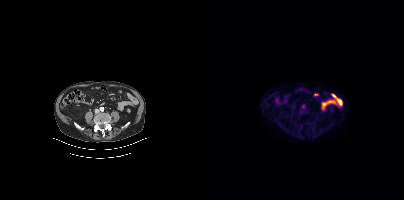
Findings: Negative for PSMA-avid disease on this slice.
Technique: Left: CT. Right: PSMA PET, same axial level, [18F]PSMA-1007 tracer. acquired on Siemens Biograph mCT Flow 20. slice position z = -1332 mm. PET matrix 200×200, 4.1 mm in-plane voxel size.